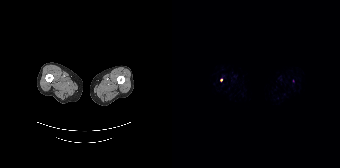
{"modality":"PSMA PET/CT","view":"axial","tracer":"18F","image_size":[340,168],"boxes_on":"pet_panel","coord_format":"x0,y0,x1,y1","lesion_bboxes":[],"small_foci_centers":[[221,79]]}